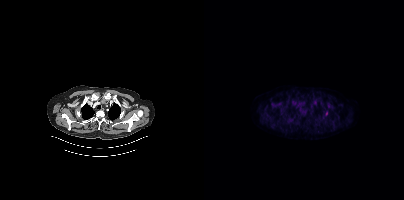
Coordinates are pixels of the whole 404×200 image, on the PET (right) panel. Small PSMA-avid focus (2 to 4 PET voxels across) near (center x, center y): (326, 113). Left: CT. Right: PSMA PET, same axial level, 18F-PSMA tracer. Acquired on Siemens Biograph mCT Flow 20. PET matrix 200×200, 4.1 mm in-plane voxel size.